Paired axial CT (left) and PSMA PET (right), 18F-PSMA tracer. Slice 16 of 435. PET matrix 200×200, 4.1 mm in-plane voxel size.
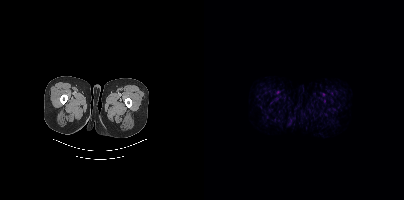
No PSMA-avid tumor lesions on this slice.